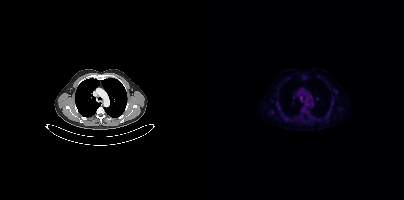
{"image_size":[404,200],"boxes_on":"pet_panel","coord_format":"x0,y0,x1,y1","lesion_bboxes":[],"small_foci_centers":[[307,98]],"modality":"PSMA PET/CT","view":"axial","tracer":"18F-PSMA"}